Technique: Paired axial CT (left) and PSMA PET (right), 18F tracer. acquired on Siemens Biograph mCT Flow 20. slice position z = -612 mm.
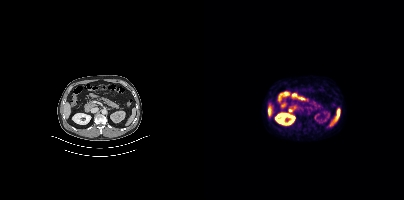
Findings: This slice has no annotated PSMA-avid lesion.